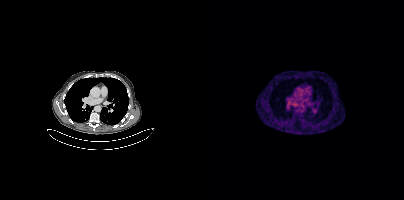
{"modality":"PSMA PET/CT","view":"axial","tracer":"68Ga-PSMA","image_size":[404,200],"boxes_on":"pet_panel","coord_format":"x0,y0,x1,y1","psma_avid_lesions":false}